Two-panel axial: CT | PSMA PET, 18F-PSMA tracer. Acquired on Siemens Biograph mCT Flow 20. Slice position z = -124 mm.
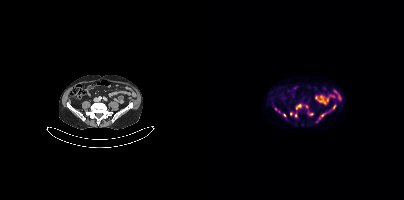
Coordinates are pixels of the whole 404×200 image, on the PET (right) panel. PSMA-avid tumor lesion bounding boxes (partial; 1 more focus not listed):
| # | x0 | y0 | x1 | y1 |
|---|---|---|---|---|
| 1 | 319 | 104 | 336 | 119 |
| 2 | 296 | 104 | 301 | 109 |
| 3 | 275 | 108 | 280 | 112 |
Small PSMA-avid foci (2 to 4 PET voxels across) near (center x, center y): (291, 113); (311, 114); (306, 106); (284, 115); (295, 115).